Technique: Two-panel axial: CT | PSMA PET, 18F tracer. PET matrix 200×200, 4.1 mm in-plane voxel size.
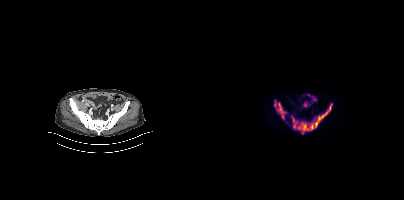
Findings: Coordinates are pixels of the whole 404×200 image, on the PET (right) panel. PSMA-avid tumor lesion bounding boxes (x0,y0,x1,y1): [292,103,332,134], [277,102,286,118], [274,100,276,107].